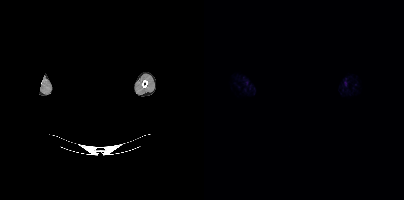
De-identified by setting a box covering the face to black before release.
No PSMA-avid tumor lesions on this slice.